Paired axial CT (left) and PSMA PET (right), 18F tracer. Acquired on Siemens Biograph mCT Flow 20.
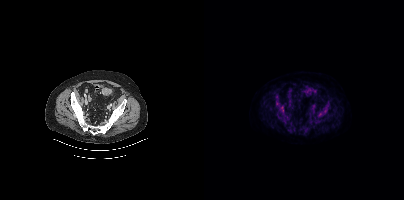
Coordinates are pixels of the whole 404×200 image, on the PET (right) panel. Small PSMA-avid focus (2 to 4 PET voxels across) near (center x, center y): (319, 114).